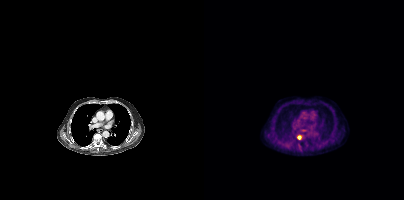
Coordinates are pixels of the whole 404×200 image, on the PET (right) panel. PSMA-avid tumor lesion bounding box (x1, y1, x2, y2): x1=297 y1=135 x2=301 y2=139.